Left: CT. Right: PSMA PET, same axial level, 18F tracer. Slice position z = -512 mm.
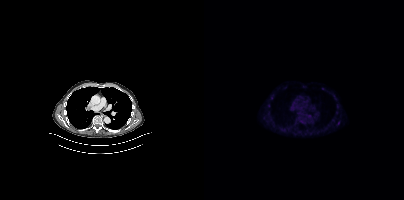
No tumor lesions annotated on this slice.